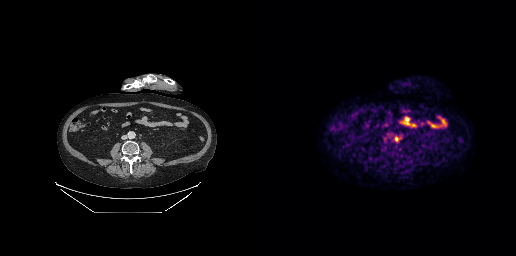
- Left: CT. Right: PSMA PET, same axial level, 18F-PSMA tracer
- slice position z = -519 mm
Findings: Coordinates are pixels of the whole 516×256 image, on the PET (right) panel. Small PSMA-avid focus (2 to 4 PET voxels across) near (center x, center y): (396, 138).